Two-panel axial: CT | PSMA PET, [18F]PSMA-1007 tracer. Slice 286 of 401.
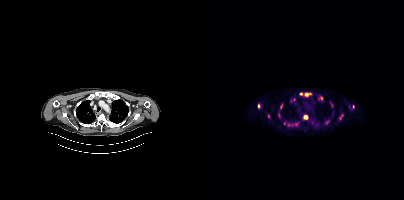
Coordinates are pixels of the whole 404×200 image, on the PET (right) panel. PSMA-avid tumor lesion bounding boxes (partial; 5 more foci not listed):
| # | x0 | y0 | x1 | y1 |
|---|---|---|---|---|
| 1 | 305 | 93 | 311 | 96 |
| 2 | 304 | 115 | 307 | 119 |
| 3 | 290 | 98 | 295 | 102 |
| 4 | 278 | 113 | 280 | 117 |
| 5 | 339 | 114 | 342 | 119 |
Small PSMA-avid foci (2 to 4 PET voxels across) near (center x, center y): (296, 123); (321, 97); (301, 94); (281, 105); (258, 106); (327, 122); (268, 116).